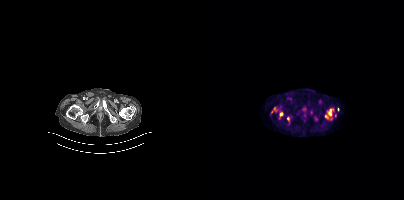
Two-panel axial: CT | PSMA PET, 18F tracer. Slice 36 of 367.
Coordinates are pixels of the whole 404×200 image, on the PET (right) panel. PSMA-avid tumor lesion bounding boxes:
| # | x0 | y0 | x1 | y1 |
|---|---|---|---|---|
| 1 | 280 | 112 | 282 | 116 |